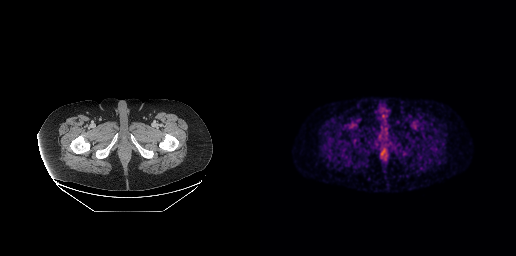
- Paired axial CT (left) and PSMA PET (right), 18F-PSMA tracer
Findings: This slice has no annotated PSMA-avid lesion.